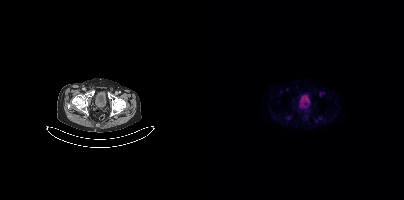
Technique: Paired axial CT (left) and PSMA PET (right), 18F tracer. PET matrix 200×200, 4.1 mm in-plane voxel size.
Findings: No tumor lesions annotated on this slice.